modality: PSMA PET/CT | tracer: 18F | view: axial
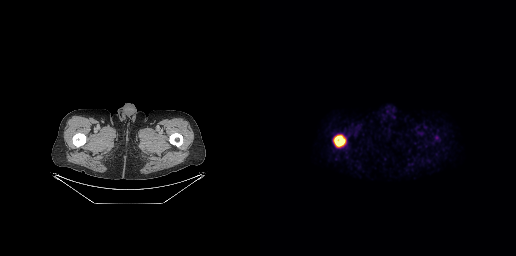
Coordinates are pixels of the whole 516×256 image, on the PET (right) panel. PSMA-avid tumor lesion bounding box (x1, y1, x2, y2): x1=333 y1=135 x2=345 y2=147.